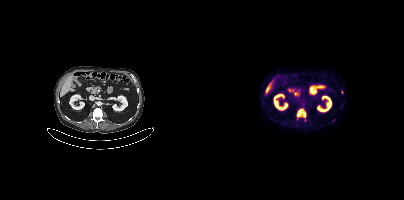
Left: CT. Right: PSMA PET, same axial level, 18F tracer. Coordinates are pixels of the whole 404×200 image, on the PET (right) panel. PSMA-avid tumor lesion bounding box (x0, y0)-(x1, y1): (297, 109)-(305, 117). Small PSMA-avid focus (2 to 4 PET voxels across) near (center x, center y): (342, 92).